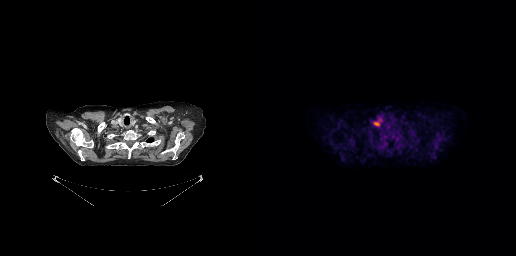
Coordinates are pixels of the whole 516×256 image, on the PET (right) panel. PSMA-avid tumor lesion bounding box (x0,y0,x1,y1): [373,118,382,126].